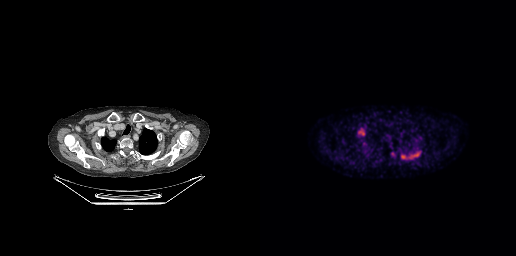
modality: PSMA PET/CT | tracer: 18F-PSMA | view: axial | PET matrix: 256×256
Coordinates are pixels of the whole 516×256 image, on the PET (right) panel. PSMA-avid tumor lesion bounding boxes (x0,y0,x1,y1): [409,151,421,159] [358,128,364,134] [401,154,407,159]. Small PSMA-avid focus (2 to 4 PET voxels across) near (center x, center y): (392, 153).